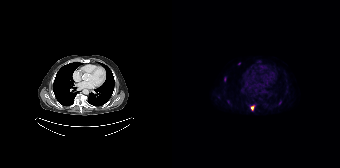
Coordinates are pixels of the whole 340×168 image, on the PET (right) panel. PSMA-avid tumor lesion bounding boxes (x1, y1, x2, y2): x1=250 y1=105 x2=254 y2=110 / x1=224 y1=77 x2=226 y2=81. Small PSMA-avid focus (2 to 4 PET voxels across) near (center x, center y): (280, 103).